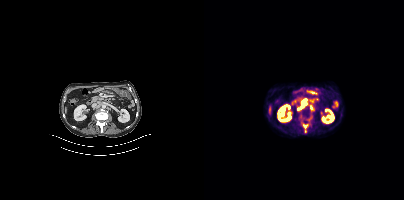
Two-panel axial: CT | PSMA PET, [18F]PSMA-1007 tracer. PET matrix 200×200, 4.1 mm in-plane voxel size.
Coordinates are pixels of the whole 404×200 image, on the PET (right) panel. PSMA-avid tumor lesion bounding boxes:
| # | x0 | y0 | x1 | y1 |
|---|---|---|---|---|
| 1 | 301 | 122 | 310 | 132 |
| 2 | 297 | 100 | 306 | 110 |
Small PSMA-avid foci (2 to 4 PET voxels across) near (center x, center y): (308, 119); (311, 107).